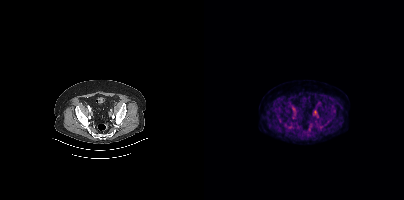
{"image_size":[404,200],"boxes_on":"pet_panel","coord_format":"x0,y0,x1,y1","lesion_bboxes":[],"small_foci_centers":[[315,112]],"modality":"PSMA PET/CT","view":"axial","tracer":"18F"}